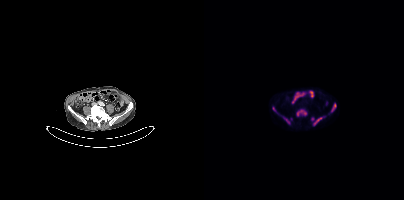
{"modality":"PSMA PET/CT","view":"axial","tracer":"[18F]PSMA-1007","image_size":[404,200],"boxes_on":"pet_panel","coord_format":"x0,y0,x1,y1","partial":true,"lesion_bboxes":[[297,110,306,115],[331,103,336,111],[282,116,289,123],[314,117,322,124],[273,107,277,113]]}